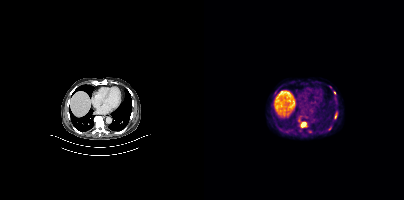
Findings: Coordinates are pixels of the whole 404×200 image, on the PET (right) panel. (showing 3 of 4 foci) PSMA-avid tumor lesion bounding box (x1, y1, x2, y2): x1=300 y1=122 x2=307 y2=127. Small PSMA-avid foci (2 to 4 PET voxels across) near (center x, center y): (335, 116); (334, 92).
- Two-panel axial: CT | PSMA PET, 18F tracer
- acquired on Siemens Biograph mCT Flow 20
- slice position z = -578 mm